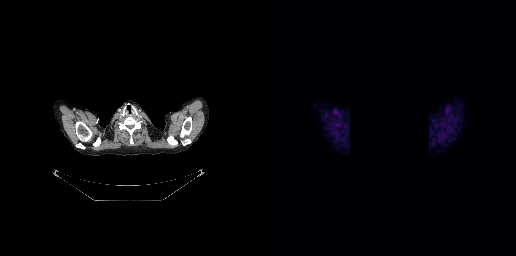
{"modality":"PSMA PET/CT","view":"axial","tracer":"18F","image_size":[516,256],"boxes_on":"pet_panel","coord_format":"x0,y0,x1,y1","de-identification":"black rectangle is a privacy mask","psma_avid_lesions":false}